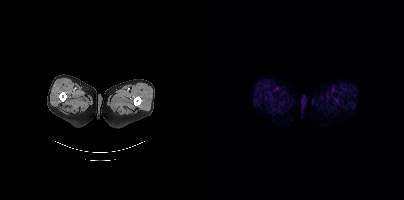
This slice has no annotated PSMA-avid lesion. Left: CT. Right: PSMA PET, same axial level, [18F]PSMA-1007 tracer. Acquired on Siemens Biograph mCT Flow 20. Slice 20 of 448.